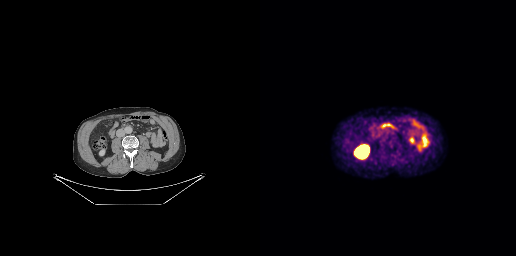
Negative for PSMA-avid disease on this slice.